- Left: CT. Right: PSMA PET, same axial level, [18F]PSMA-1007 tracer
- acquired on Siemens Biograph mCT Flow 20
- slice position z = -1446 mm
- PET matrix 200×200, 4.1 mm in-plane voxel size
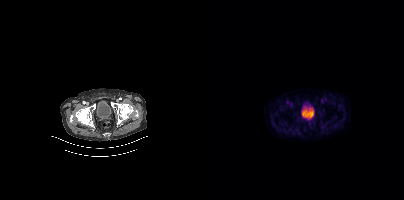
Findings: No tumor lesions annotated on this slice.